Paired axial CT (left) and PSMA PET (right), 18F tracer. Acquired on Siemens Biograph mCT Flow 20. Slice position z = -1096 mm. PET matrix 200×200, 4.1 mm in-plane voxel size.
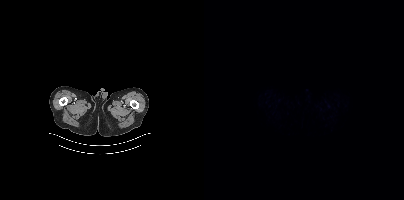
No tumor lesions annotated on this slice.